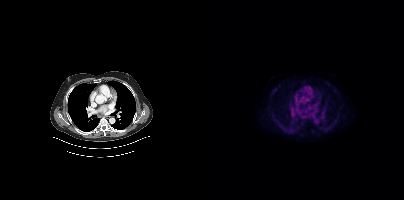
- Paired axial CT (left) and PSMA PET (right), 18F-PSMA tracer
- acquired on Siemens Biograph mCT Flow 20
Findings: No tumor lesions annotated on this slice.